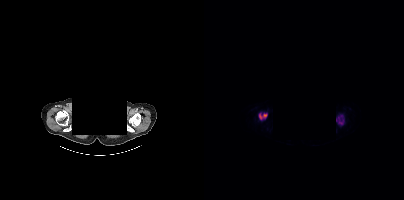
Two-panel axial: CT | PSMA PET, 18F-PSMA tracer. Slice position z = -370 mm. Facial anatomy redacted by setting a rectangular region of the head to black. Coordinates are pixels of the whole 404×200 image, on the PET (right) panel. PSMA-avid tumor lesion bounding boxes (x1, y1, x2, y2): x1=336 y1=115 x2=344 y2=124; x1=259 y1=113 x2=267 y2=119.